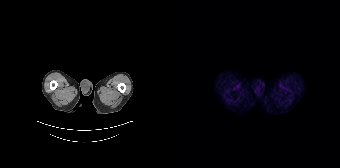
- Two-panel axial: CT | PSMA PET, [68Ga]Ga-PSMA-11 tracer
- PET matrix 168×168, 4.1 mm in-plane voxel size
Findings: No PSMA-avid tumor lesions on this slice.